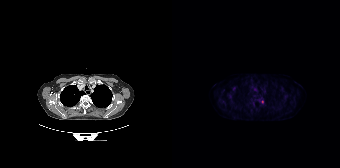
Coordinates are pixels of the whole 340×168 image, on the PET (right) panel. Small PSMA-avid foci (2 to 4 PET voxels across) near (center x, center y): (233, 89) / (262, 101). Left: CT. Right: PSMA PET, same axial level, 18F-PSMA tracer. PET matrix 168×168, 4.1 mm in-plane voxel size.